Paired axial CT (left) and PSMA PET (right), [18F]PSMA-1007 tracer. Acquired on Siemens Biograph 64-4R TruePoint. PET matrix 168×168, 4.1 mm in-plane voxel size.
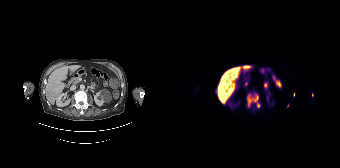
Coordinates are pixels of the whole 340×168 image, on the PET (right) panel. PSMA-avid tumor lesion bounding boxes:
| # | x0 | y0 | x1 | y1 |
|---|---|---|---|---|
| 1 | 247 | 93 | 260 | 108 |
Small PSMA-avid foci (2 to 4 PET voxels across) near (center x, center y): (293, 94); (312, 95); (287, 105).